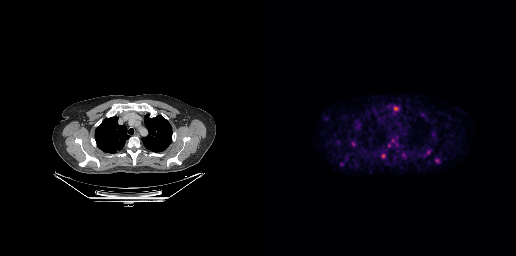
{"image_size":[516,256],"boxes_on":"pet_panel","coord_format":"x0,y0,x1,y1","partial":true,"lesion_bboxes":[],"small_foci_centers":[[353,144],[395,108],[437,160],[428,152]],"modality":"PSMA PET/CT","view":"axial","tracer":"18F"}